Technique: Two-panel axial: CT | PSMA PET, [18F]PSMA-1007 tracer. slice 186 of 263.
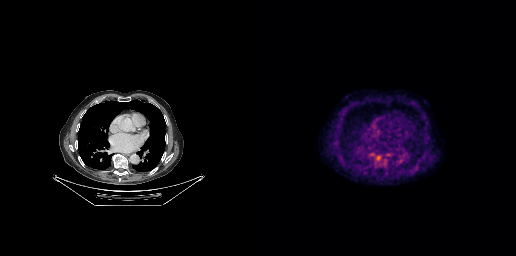
Findings: Coordinates are pixels of the whole 516×256 image, on the PET (right) panel. PSMA-avid tumor lesion bounding boxes (x0,y0,x1,y1): [381,158,389,166] [370,153,377,160].